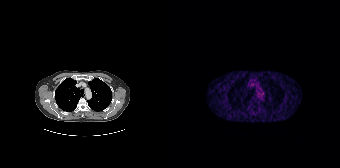
Only PSMA-avid lesion pieces thinner than 2 PET voxels on this slice (not listed). Left: CT. Right: PSMA PET, same axial level, 68Ga-PSMA tracer. Slice position z = -364 mm. PET matrix 168×168, 4.1 mm in-plane voxel size.